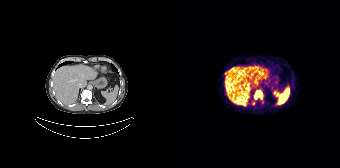
Coordinates are pixels of the whole 340×168 image, on the PET (right) panel. PSMA-avid tumor lesion bounding boxes:
| # | x0 | y0 | x1 | y1 |
|---|---|---|---|---|
| 1 | 254 | 91 | 262 | 99 |
Small PSMA-avid focus (2 to 4 PET voxels across) near (center x, center y): (253, 103).
Paired axial CT (left) and PSMA PET (right), 68Ga tracer. Acquired on Siemens Biograph 64-4R TruePoint.